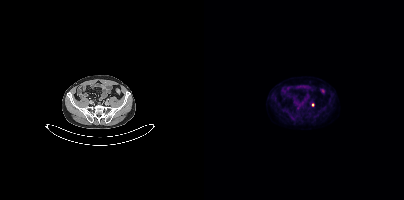
{"modality":"PSMA PET/CT","view":"axial","tracer":"[18F]PSMA-1007","image_size":[404,200],"boxes_on":"pet_panel","coord_format":"x0,y0,x1,y1","lesion_bboxes":[],"small_foci_centers":[[312,104]]}